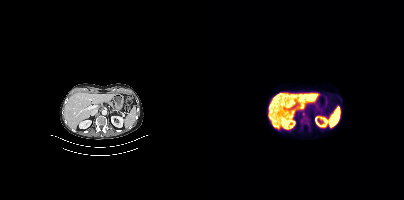
Coordinates are pixels of the whole 404×200 image, on the PET (right) panel. Small PSMA-avid focus (2 to 4 PET voxels across) near (center x, center y): (303, 113).